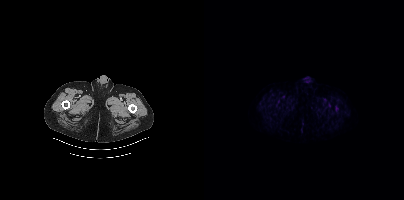
Coordinates are pixels of the whole 404×200 image, on the PET (right) panel. PSMA-avid tumor lesion bounding boxes:
| # | x0 | y0 | x1 | y1 |
|---|---|---|---|---|
| 1 | 335 | 107 | 338 | 111 |
Left: CT. Right: PSMA PET, same axial level, 18F-PSMA tracer. Slice position z = -1483 mm. PET matrix 200×200, 4.1 mm in-plane voxel size.